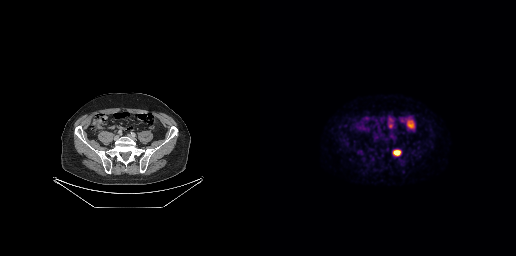
Findings: Coordinates are pixels of the whole 516×256 image, on the PET (right) panel. PSMA-avid tumor lesion bounding box (x0, y0)-(x1, y1): (393, 149)-(401, 155). Small PSMA-avid focus (2 to 4 PET voxels across) near (center x, center y): (392, 137).
- Left: CT. Right: PSMA PET, same axial level, 18F tracer
- acquired on GE Discovery 690
- slice 87 of 263
- PET matrix 256×256, 2.7 mm in-plane voxel size